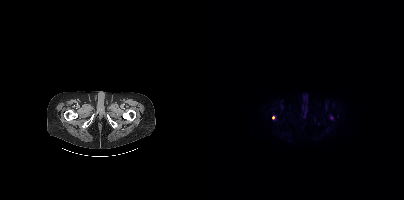
Paired axial CT (left) and PSMA PET (right), 18F-PSMA tracer. Acquired on Siemens Biograph mCT Flow 20. Coordinates are pixels of the whole 404×200 image, on the PET (right) panel. Small PSMA-avid focus (2 to 4 PET voxels across) near (center x, center y): (273, 117).